- Left: CT. Right: PSMA PET, same axial level, 18F-PSMA tracer
- PET matrix 256×256, 2.7 mm in-plane voxel size
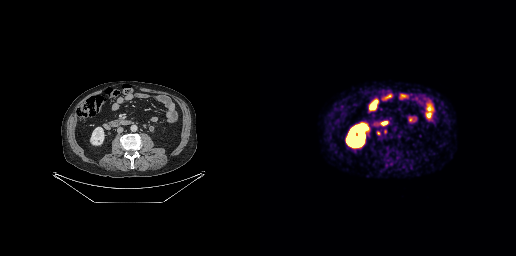
Findings: Coordinates are pixels of the whole 516×256 image, on the PET (right) panel. PSMA-avid tumor lesion bounding box (x0, y0)-(x1, y1): (377, 131)-(380, 135). Small PSMA-avid focus (2 to 4 PET voxels across) near (center x, center y): (385, 131).